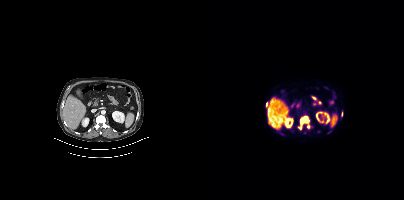
- Two-panel axial: CT | PSMA PET, 18F-PSMA tracer
Findings: Coordinates are pixels of the whole 404×200 image, on the PET (right) panel. (showing 3 of 4 foci) PSMA-avid tumor lesion bounding boxes (x1, y1, x2, y2): x1=298 y1=116 x2=308 y2=129; x1=266 y1=102 x2=267 y2=106. Small PSMA-avid focus (2 to 4 PET voxels across) near (center x, center y): (308, 126).